Two-panel axial: CT | PSMA PET, [18F]PSMA-1007 tracer. Slice position z = 1762 mm.
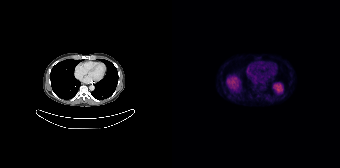
This slice has no annotated PSMA-avid lesion.